- Paired axial CT (left) and PSMA PET (right), [18F]PSMA-1007 tracer
- slice 23 of 395
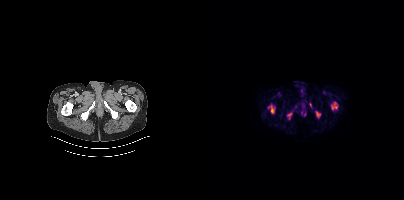
Findings: Coordinates are pixels of the whole 404×200 image, on the PET (right) panel. PSMA-avid tumor lesion bounding boxes (x0,y0,x1,y1): [268,104,275,113] [331,102,337,109] [287,112,292,119] [316,111,320,117] [294,105,297,109]. Small PSMA-avid focus (2 to 4 PET voxels across) near (center x, center y): (310, 104).